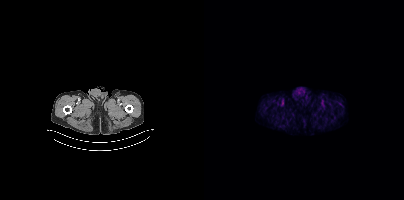
Paired axial CT (left) and PSMA PET (right), 18F tracer. Acquired on Siemens Biograph mCT Flow 20. PET matrix 200×200, 4.1 mm in-plane voxel size. This slice has no annotated PSMA-avid lesion.